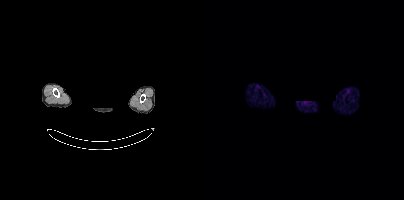
Negative for PSMA-avid disease on this slice.
modality: PSMA PET/CT | tracer: [68Ga]Ga-PSMA-11 | view: axial | PET matrix: 200×200 | de-identification: face masked with black rectangle